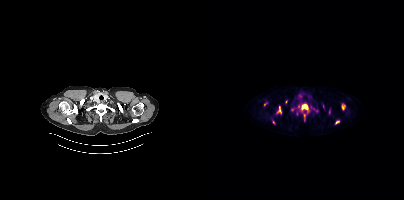
modality: PSMA PET/CT | tracer: 18F | view: axial
Coordinates are pixels of the whole 404×200 image, on the PET (right) panel. PSMA-avid tumor lesion bounding boxes (x0,y0,x1,y1): [302,104,307,109] [277,106,281,113] [303,114,305,121] [342,105,344,109]. Small PSMA-avid foci (2 to 4 PET voxels across) near (center x, center y): (286, 101) (337, 122) (292, 109) (273, 122) (264, 104).